Technique: Paired axial CT (left) and PSMA PET (right), 18F tracer. slice position z = -1550 mm.
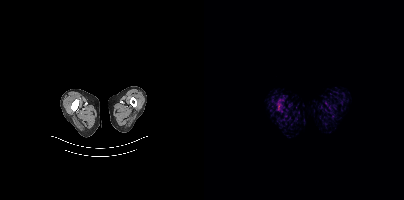
Findings: Coordinates are pixels of the whole 404×200 image, on the PET (right) panel. PSMA-avid tumor lesion bounding box (x1, y1, x2, y2): x1=277 y1=103 x2=281 y2=110.